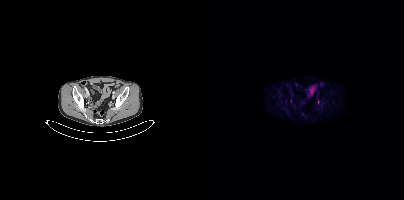
{"modality":"PSMA PET/CT","view":"axial","tracer":"18F","image_size":[404,200],"boxes_on":"pet_panel","coord_format":"x0,y0,x1,y1","lesion_bboxes":[],"small_foci_centers":[[318,101],[290,100]]}